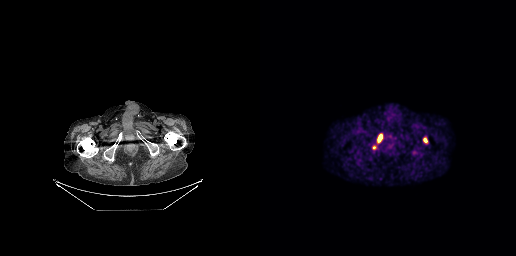
{"modality":"PSMA PET/CT","view":"axial","tracer":"18F","image_size":[516,256],"boxes_on":"pet_panel","coord_format":"x0,y0,x1,y1","partial":true,"lesion_bboxes":[[377,134,382,140],[423,138,427,142]]}